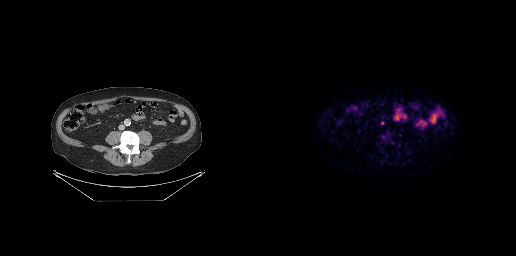
{"modality":"PSMA PET/CT","view":"axial","tracer":"[18F]PSMA-1007","image_size":[516,256],"boxes_on":"pet_panel","coord_format":"x0,y0,x1,y1","lesion_bboxes":[],"small_foci_centers":[[382,122]]}